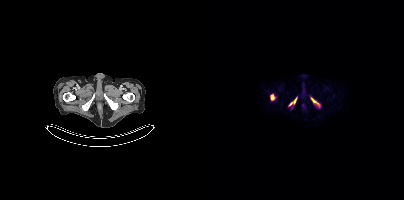
{"image_size":[404,200],"boxes_on":"pet_panel","coord_format":"x0,y0,x1,y1","lesion_bboxes":[[311,98,319,106],[289,98,296,105],[271,95,274,100]],"modality":"PSMA PET/CT","view":"axial","tracer":"18F-PSMA"}